Two-panel axial: CT | PSMA PET, [18F]PSMA-1007 tracer. Slice position z = -132 mm.
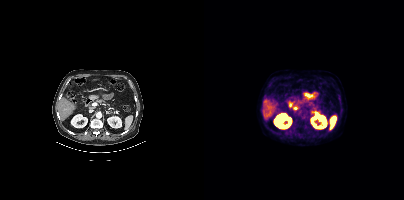
This slice has no annotated PSMA-avid lesion.